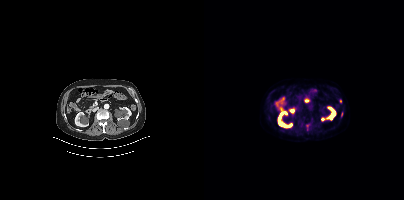
Findings: Coordinates are pixels of the whole 404×200 image, on the PET (right) panel. PSMA-avid tumor lesion bounding box (x0,y0,x1,y1): [306,125,308,130]. Small PSMA-avid foci (2 to 4 PET voxels across) near (center x, center y): (340, 101); (341, 114).
- Paired axial CT (left) and PSMA PET (right), 18F-PSMA tracer
- slice position z = -1291 mm